Two-panel axial: CT | PSMA PET, [18F]PSMA-1007 tracer. PET matrix 200×200, 4.1 mm in-plane voxel size.
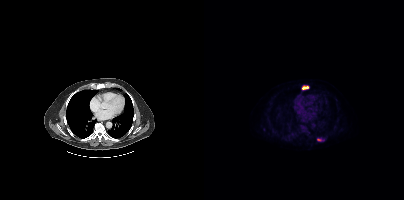
Coordinates are pixels of the whole 404×200 image, on the PET (right) panel. (showing 2 of 3 foci) PSMA-avid tumor lesion bounding boxes (x0, y0)-(x1, y1): (302, 85)-(308, 89) | (317, 138)-(323, 141).